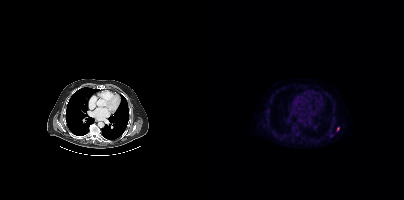
- Paired axial CT (left) and PSMA PET (right), [18F]PSMA-1007 tracer
- PET matrix 200×200, 4.1 mm in-plane voxel size
Findings: Coordinates are pixels of the whole 404×200 image, on the PET (right) panel. Small PSMA-avid focus (2 to 4 PET voxels across) near (center x, center y): (337, 129).